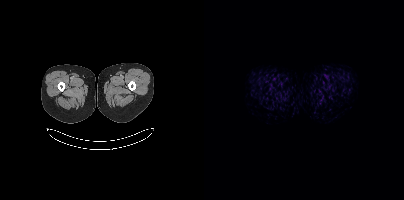
Findings: No tumor lesions annotated on this slice.
Technique: Left: CT. Right: PSMA PET, same axial level, 18F tracer. acquired on Siemens Biograph mCT Flow 20. slice position z = -869 mm. PET matrix 200×200, 4.1 mm in-plane voxel size.